Technique: Two-panel axial: CT | PSMA PET, 68Ga tracer. slice position z = 399 mm.
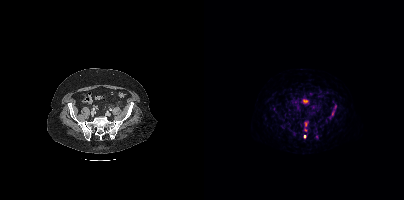
Findings: Coordinates are pixels of the whole 404×200 image, on the PET (right) panel. PSMA-avid tumor lesion bounding box (x0,y0,x1,y1): [332,111,334,115]. Small PSMA-avid foci (2 to 4 PET voxels across) near (center x, center y): (305, 136) (335, 106) (305, 123) (305, 129).